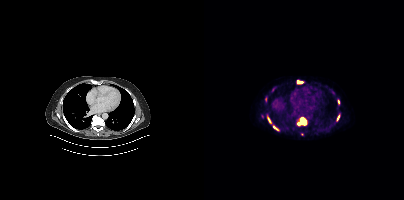
Coordinates are pixels of the whole 404×200 image, on the PET (right) panel. (showing 6 of 7 foci) PSMA-avid tumor lesion bounding boxes (x1, y1, x2, y2): x1=297 y1=117 x2=307 y2=125 / x1=297 y1=80 x2=303 y2=83 / x1=268 y1=117 x2=271 y2=123 / x1=337 y1=115 x2=339 y2=120. Small PSMA-avid foci (2 to 4 PET voxels across) near (center x, center y): (274, 127) / (338, 101).